Two-panel axial: CT | PSMA PET, 18F-PSMA tracer. Slice position z = -632 mm. PET matrix 200×200, 4.1 mm in-plane voxel size.
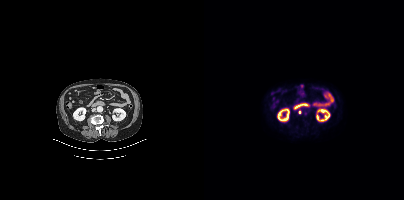
Coordinates are pixels of the whole 404×200 image, on the PET (right) panel. PSMA-avid tumor lesion bounding box (x0,y0,x1,y1): [298,109,301,114].